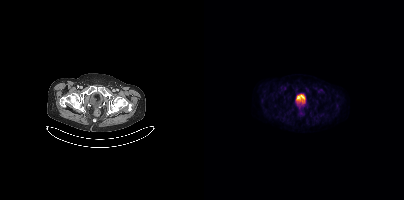
{"modality":"PSMA PET/CT","view":"axial","tracer":"18F-PSMA","image_size":[404,200],"boxes_on":"pet_panel","coord_format":"x0,y0,x1,y1","psma_avid_lesions":false}